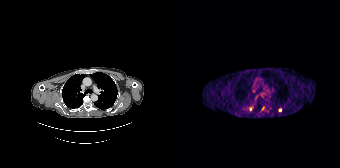
Coordinates are pixels of the whole 340×168 image, on the PET (right) panel. (showing 3 of 4 foci) Small PSMA-avid foci (2 to 4 PET voxels across) near (center x, center y): (280, 110), (263, 108), (250, 108). Left: CT. Right: PSMA PET, same axial level, 68Ga-PSMA tracer. PET matrix 168×168, 4.1 mm in-plane voxel size.